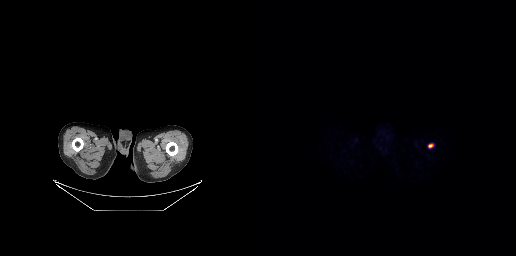
modality: PSMA PET/CT | tracer: 68Ga | view: axial | PET matrix: 256×256
Only PSMA-avid lesion pieces thinner than 2 PET voxels on this slice (not listed).